Paired axial CT (left) and PSMA PET (right), 18F-PSMA tracer. Slice 55 of 387. PET matrix 200×200, 4.1 mm in-plane voxel size.
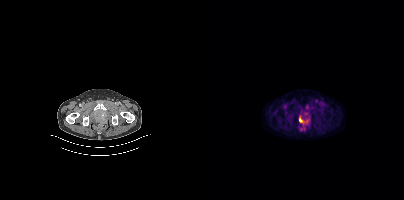
Coordinates are pixels of the whole 404×200 image, on the PET (right) panel. Small PSMA-avid focus (2 to 4 PET voxels across) near (center x, center y): (300, 120).